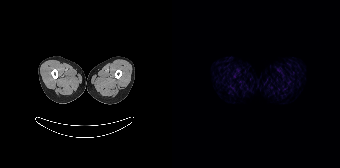
{"modality":"PSMA PET/CT","view":"axial","tracer":"[68Ga]Ga-PSMA-11","image_size":[340,168],"boxes_on":"pet_panel","coord_format":"x0,y0,x1,y1","psma_avid_lesions":false}